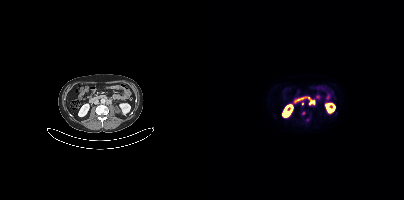
Coordinates are pixels of the whole 404×200 image, on the PET (right) panel. (showing 2 of 3 foci) Small PSMA-avid foci (2 to 4 PET voxels across) near (center x, center y): (311, 101) | (302, 103). Left: CT. Right: PSMA PET, same axial level, 18F-PSMA tracer. Acquired on Siemens Biograph mCT Flow 20. PET matrix 200×200, 4.1 mm in-plane voxel size.